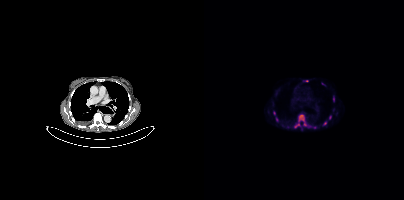
Coordinates are pixels of the whole 404×200 image, on the PET (right) panel. PSMA-avid tumor lesion bounding boxes (x1, y1, x2, y2): x1=298 y1=114 x2=306 y2=125 | x1=294 y1=123 x2=299 y2=127. Small PSMA-avid foci (2 to 4 PET voxels across) near (center x, center y): (324, 123) | (330, 117) | (309, 126) | (333, 99) | (306, 80) | (274, 113) | (276, 119) | (314, 127) | (322, 83).
modality: PSMA PET/CT | tracer: 18F | view: axial | PET matrix: 200×200